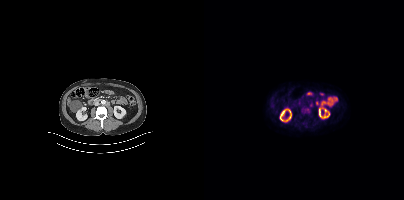
- Left: CT. Right: PSMA PET, same axial level, 18F tracer
- acquired on Siemens Biograph mCT Flow 20
- slice position z = -1310 mm
- PET matrix 200×200, 4.1 mm in-plane voxel size
Findings: Only PSMA-avid lesion pieces thinner than 2 PET voxels on this slice (not listed).